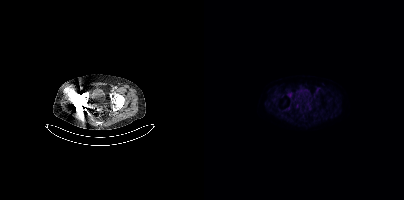
No tumor lesions annotated on this slice.